Paired axial CT (left) and PSMA PET (right), 18F tracer. Acquired on Siemens Biograph mCT Flow 20.
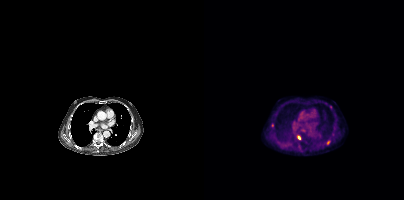
Coordinates are pixels of the whole 404×200 image, on the PET (right) panel. Small PSMA-avid foci (2 to 4 PET voxels across) near (center x, center y): (299, 137); (328, 142); (330, 107); (272, 125); (299, 145).